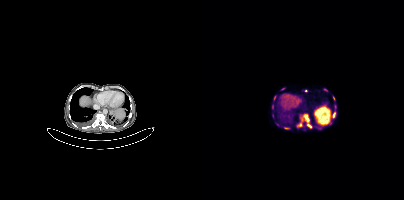
Coordinates are pixels of the whole 404×200 image, on the PET (right) panel. (showing 9 of 10 foci) PSMA-avid tumor lesion bounding boxes (x0,y0,x1,y1): [301,114,311,128]; [297,123,301,126]; [332,112,335,117]; [284,127,289,129]; [274,96,276,100]. Small PSMA-avid foci (2 to 4 PET voxels across) near (center x, center y): (272, 106); (283, 88); (305, 90); (333, 98).